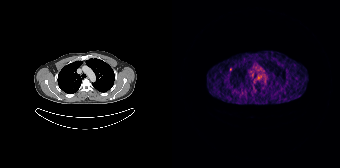
{"modality":"PSMA PET/CT","view":"axial","tracer":"68Ga","image_size":[340,168],"boxes_on":"pet_panel","coord_format":"x0,y0,x1,y1","lesion_bboxes":[],"small_foci_centers":[[230,69]]}